Technique: Left: CT. Right: PSMA PET, same axial level, [68Ga]Ga-PSMA-11 tracer. slice position z = 722 mm. PET matrix 200×200, 4.1 mm in-plane voxel size.
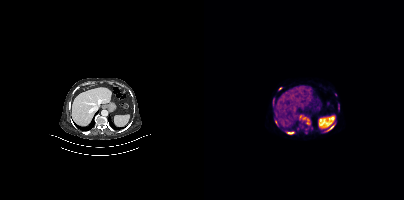
Findings: Coordinates are pixels of the whole 404×200 image, on the PET (right) panel. (showing 8 of 10 foci) PSMA-avid tumor lesion bounding boxes (x1, y1, x2, y2): x1=299 y1=115 x2=305 y2=119; x1=286 y1=131 x2=294 y2=134; x1=323 y1=127 x2=331 y2=132; x1=307 y1=119 x2=309 y2=124; x1=275 y1=120 x2=277 y2=125; x1=273 y1=99 x2=274 y2=103. Small PSMA-avid foci (2 to 4 PET voxels across) near (center x, center y): (334, 124); (280, 88).